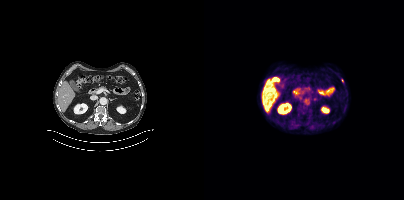
{"modality":"PSMA PET/CT","view":"axial","tracer":"18F-PSMA","image_size":[404,200],"boxes_on":"pet_panel","coord_format":"x0,y0,x1,y1","lesion_bboxes":[],"small_foci_centers":[[342,80]]}